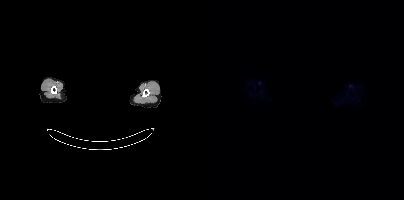
modality: PSMA PET/CT | tracer: 18F-PSMA | view: axial | deidentification: head region blanked (face removed)
No PSMA-avid tumor lesions on this slice.